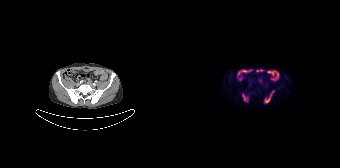
Technique: Paired axial CT (left) and PSMA PET (right), 18F-PSMA tracer. acquired on Siemens Biograph 64-4R TruePoint. PET matrix 168×168, 4.1 mm in-plane voxel size.
Findings: Coordinates are pixels of the whole 340×168 image, on the PET (right) panel. PSMA-avid tumor lesion bounding boxes (x0, y0)-(x1, y1): (264, 91)-(274, 102) | (242, 94)-(248, 101).